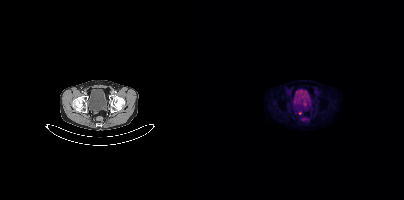
{"modality":"PSMA PET/CT","view":"axial","tracer":"18F-PSMA","image_size":[404,200],"boxes_on":"pet_panel","coord_format":"x0,y0,x1,y1","partial":true,"lesion_bboxes":[]}